- Paired axial CT (left) and PSMA PET (right), 68Ga tracer
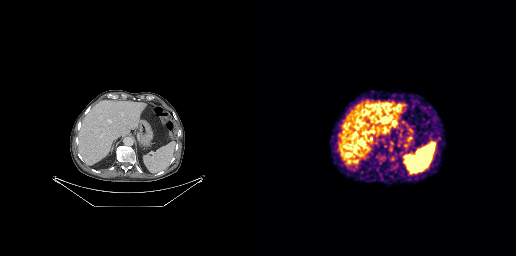
Findings: This slice has no annotated PSMA-avid lesion.